Two-panel axial: CT | PSMA PET, 18F-PSMA tracer. Slice 197 of 299. PET matrix 256×256, 2.7 mm in-plane voxel size.
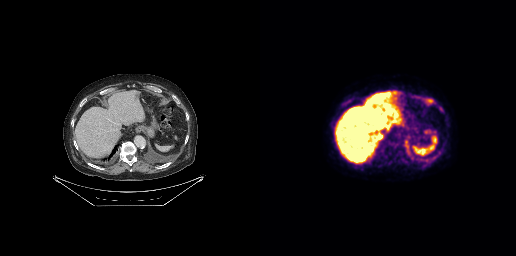
Coordinates are pixels of the whole 516×256 image, on the PET (right) panel. PSMA-avid tumor lesion bounding boxes:
| # | x0 | y0 | x1 | y1 |
|---|---|---|---|---|
| 1 | 430 | 153 | 439 | 162 |
| 2 | 424 | 98 | 433 | 104 |
| 3 | 419 | 158 | 428 | 162 |